Technique: Paired axial CT (left) and PSMA PET (right), 18F tracer. acquired on Siemens Biograph mCT Flow 20. PET matrix 200×200, 4.1 mm in-plane voxel size.
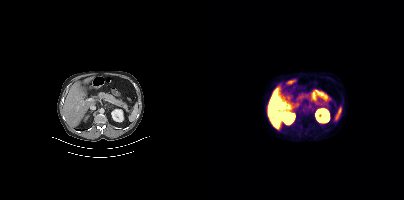
Findings: This slice has no annotated PSMA-avid lesion.